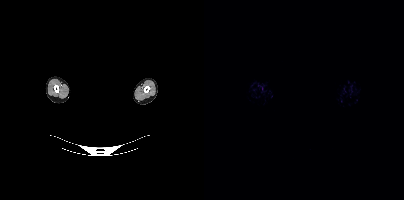
No tumor lesions annotated on this slice. De-identified by setting a box covering the face to black before release. Paired axial CT (left) and PSMA PET (right), 18F tracer. Acquired on Siemens Biograph mCT Flow 20. Slice position z = -766 mm. PET matrix 200×200, 4.1 mm in-plane voxel size.